modality: PSMA PET/CT | tracer: [68Ga]Ga-PSMA-11 | view: axial
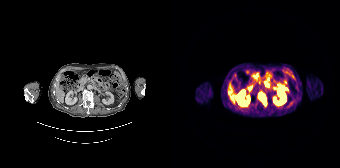
Coordinates are pixels of the whole 340×168 image, on the PET (right) panel. PSMA-avid tumor lesion bounding box (x1, y1, x2, y2): x1=258 y1=93 x2=266 y2=105.